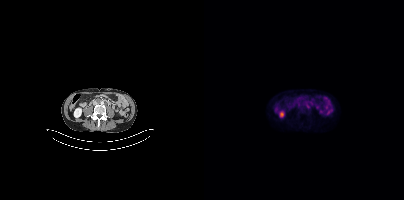
Coordinates are pixels of the whole 404×200 image, on the PET (right) panel. Small PSMA-avid focus (2 to 4 PET voxels across) near (center x, center y): (308, 107).